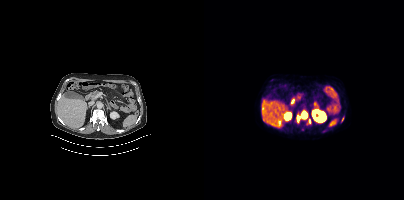
Coordinates are pixels of the whole 404×200 image, on the PET (right) panel. PSMA-avid tumor lesion bounding boxes (x1, y1, x2, y2): x1=302 y1=111 x2=307 y2=118 / x1=297 y1=116 x2=299 y2=121. Small PSMA-avid focus (2 to 4 PET voxels across) near (center x, center y): (309, 121). Left: CT. Right: PSMA PET, same axial level, 18F-PSMA tracer. Slice 220 of 444.